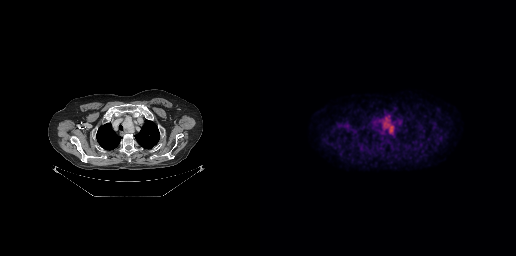
{"image_size":[516,256],"boxes_on":"pet_panel","coord_format":"x0,y0,x1,y1","lesion_bboxes":[[379,115,394,133]],"modality":"PSMA PET/CT","view":"axial","tracer":"18F"}